modality: PSMA PET/CT | tracer: [18F]PSMA-1007 | view: axial | PET matrix: 200×200 | redaction: face masked with black rectangle
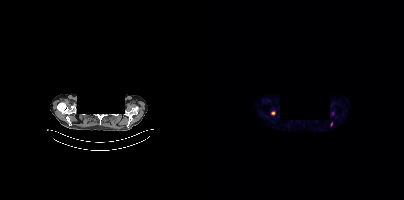
Coordinates are pixels of the whole 404×200 image, on the PET (right) panel. (showing 2 of 3 foci) PSMA-avid tumor lesion bounding box (x0,y0,x1,y1): [271,111,275,115]. Small PSMA-avid focus (2 to 4 PET voxels across) near (center x, center y): (331, 123).